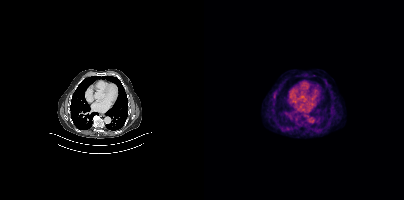
- Left: CT. Right: PSMA PET, same axial level, 18F tracer
- slice 262 of 401
- PET matrix 200×200, 4.1 mm in-plane voxel size
Findings: Only PSMA-avid lesion pieces thinner than 2 PET voxels on this slice (not listed).